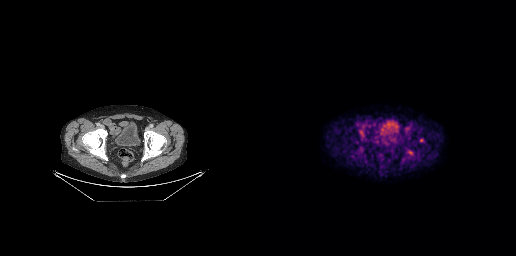
Paired axial CT (left) and PSMA PET (right), 18F-PSMA tracer. Acquired on GE Discovery 690. PET matrix 256×256, 2.7 mm in-plane voxel size. Only PSMA-avid lesion pieces thinner than 2 PET voxels on this slice (not listed).